Two-panel axial: CT | PSMA PET, 18F tracer. Acquired on Siemens Biograph mCT Flow 20. Slice 264 of 381.
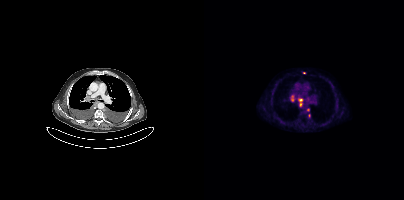
Coordinates are pixels of the whole 404×200 image, on the PET (right) panel. PSMA-avid tumor lesion bounding boxes:
| # | x0 | y0 | x1 | y1 |
|---|---|---|---|---|
| 1 | 298 | 99 | 302 | 106 |
| 2 | 291 | 95 | 293 | 101 |
Small PSMA-avid foci (2 to 4 PET voxels across) near (center x, center y): (308, 110); (309, 115); (304, 72).